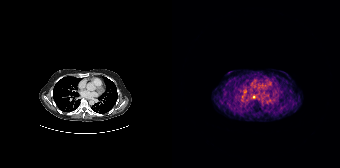
{"modality":"PSMA PET/CT","view":"axial","tracer":"[68Ga]Ga-PSMA-11","image_size":[340,168],"boxes_on":"pet_panel","coord_format":"x0,y0,x1,y1","lesion_bboxes":[],"small_foci_centers":[[254,97]]}